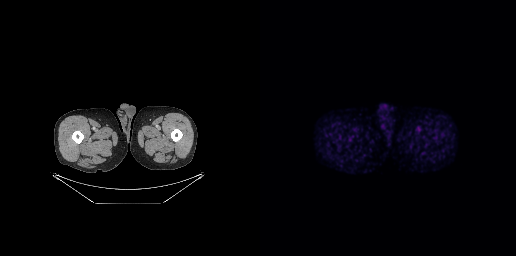
This slice has no annotated PSMA-avid lesion.